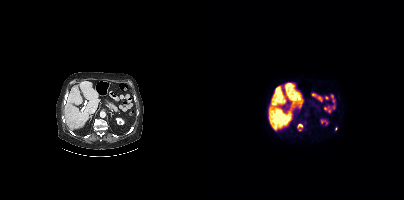
Coordinates are pixels of the whole 404×200 image, on the PET (right) panel. (showing 1 of 2 foci) PSMA-avid tumor lesion bounding box (x1, y1, x2, y2): x1=298 y1=124 x2=303 y2=128.